Paired axial CT (left) and PSMA PET (right), [18F]PSMA-1007 tracer. Acquired on Siemens Biograph mCT Flow 20. Slice 45 of 403.
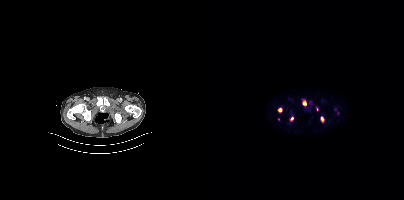
Coordinates are pixels of the whole 404×200 image, on the PET (right) panel. PSMA-avid tumor lesion bounding boxes (partial; 2 more foci not listed):
| # | x0 | y0 | x1 | y1 |
|---|---|---|---|---|
| 1 | 303 | 101 | 306 | 105 |
Small PSMA-avid foci (2 to 4 PET voxels across) near (center x, center y): (281, 109); (322, 118); (292, 118); (278, 119).